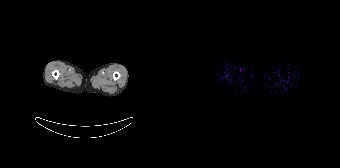
{"image_size":[340,168],"boxes_on":"pet_panel","coord_format":"x0,y0,x1,y1","psma_avid_lesions":false,"modality":"PSMA PET/CT","view":"axial","tracer":"[18F]PSMA-1007"}